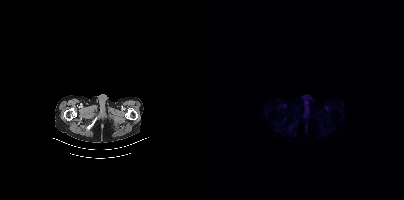
Negative for PSMA-avid disease on this slice. Paired axial CT (left) and PSMA PET (right), [68Ga]Ga-PSMA-11 tracer. Slice position z = -1594 mm. PET matrix 200×200, 4.1 mm in-plane voxel size.